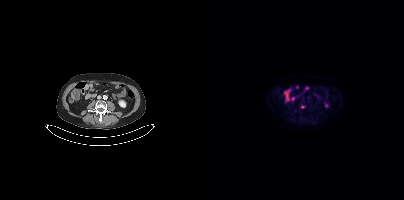
Coordinates are pixels of the whole 404×200 image, on the PET (right) panel. Small PSMA-avid focus (2 to 4 PET voxels across) near (center x, center y): (302, 106).
modality: PSMA PET/CT | tracer: 18F-PSMA | view: axial